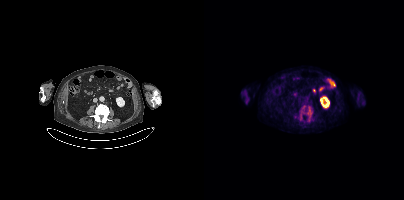
Coordinates are pixels of the whole 404×200 image, on the PET (right) panel. PSMA-avid tumor lesion bounding boxes (x0,y0,x1,y1): [307,106,312,121], [300,111,303,119]. Small PSMA-avid focus (2 to 4 PET voxels across) near (center x, center y): (303, 107).